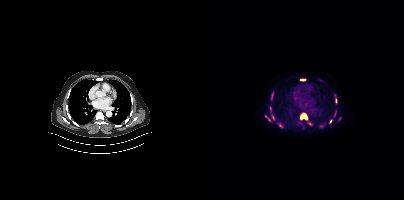
{"modality":"PSMA PET/CT","view":"axial","tracer":"[18F]PSMA-1007","image_size":[404,200],"boxes_on":"pet_panel","coord_format":"x0,y0,x1,y1","partial":true,"lesion_bboxes":[[300,113,307,119],[271,92,273,99],[300,79,305,80],[271,115,274,119],[278,124,282,127],[270,106,271,110],[335,99,336,103]],"small_foci_centers":[[330,121],[334,115]]}